Two-panel axial: CT | PSMA PET, 18F tracer. PET matrix 200×200, 4.1 mm in-plane voxel size.
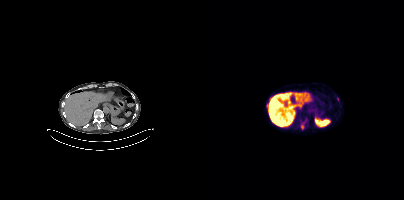
Coordinates are pixels of the whole 404×200 image, on the PET (right) panel. PSMA-avid tumor lesion bounding boxes (partial; 1 more focus not listed):
| # | x0 | y0 | x1 | y1 |
|---|---|---|---|---|
| 1 | 266 | 104 | 268 | 108 |
Small PSMA-avid focus (2 to 4 PET voxels across) near (center x, center y): (302, 126).